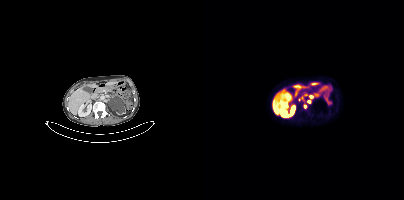
Technique: Left: CT. Right: PSMA PET, same axial level, [18F]PSMA-1007 tracer.
Findings: Coordinates are pixels of the whole 404×200 image, on the PET (right) panel. PSMA-avid tumor lesion bounding boxes (x0, y0)-(x1, y1): (309, 95)-(313, 98); (302, 98)-(305, 103). Small PSMA-avid foci (2 to 4 PET voxels across) near (center x, center y): (305, 106); (309, 101).